modality: PSMA PET/CT | tracer: [18F]PSMA-1007 | view: axial
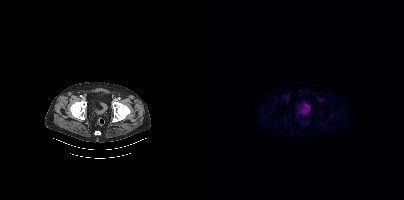
No tumor lesions annotated on this slice.